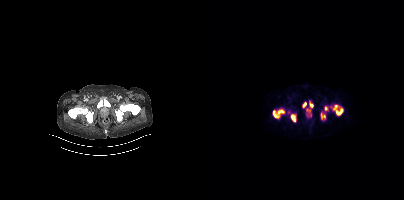
Negative for PSMA-avid disease on this slice.